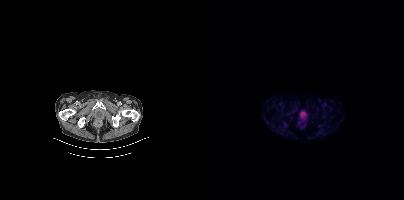
Two-panel axial: CT | PSMA PET, 18F tracer. Acquired on Siemens Biograph mCT Flow 20. Slice 66 of 452. PET matrix 200×200, 4.1 mm in-plane voxel size. Negative for PSMA-avid disease on this slice.